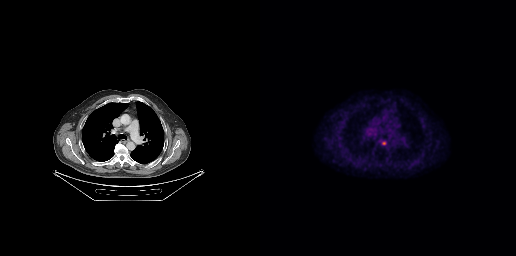
Coordinates are pixels of the whole 516×256 image, on the PET (right) panel. PSMA-avid tumor lesion bounding boxes:
| # | x0 | y0 | x1 | y1 |
|---|---|---|---|---|
| 1 | 382 | 141 | 386 | 145 |
Paired axial CT (left) and PSMA PET (right), 18F tracer. Slice position z = -207 mm.